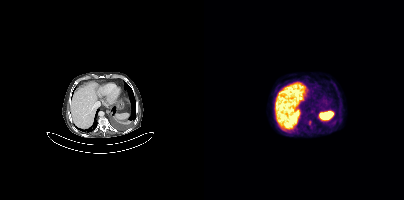
Two-panel axial: CT | PSMA PET, 18F tracer. Slice position z = -1170 mm. Only PSMA-avid lesion pieces thinner than 2 PET voxels on this slice (not listed).